Left: CT. Right: PSMA PET, same axial level, [18F]PSMA-1007 tracer. Slice 84 of 409.
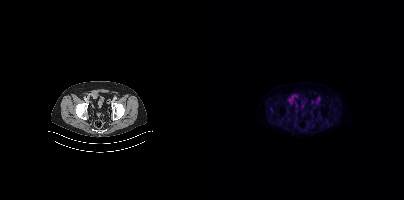
Coordinates are pixels of the whole 404×200 image, on the PET (right) panel. PSMA-avid tumor lesion bounding box (x0, y0)-(x1, y1): (288, 97)-(292, 101).